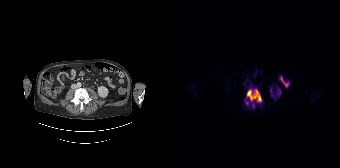
Technique: Paired axial CT (left) and PSMA PET (right), [18F]PSMA-1007 tracer. acquired on Siemens Biograph 64-4R TruePoint. PET matrix 168×168, 4.1 mm in-plane voxel size.
Findings: Coordinates are pixels of the whole 340×168 image, on the PET (right) panel. (showing 2 of 3 foci) PSMA-avid tumor lesion bounding box (x0, y0)-(x1, y1): (247, 89)-(261, 102). Small PSMA-avid focus (2 to 4 PET voxels across) near (center x, center y): (246, 103).